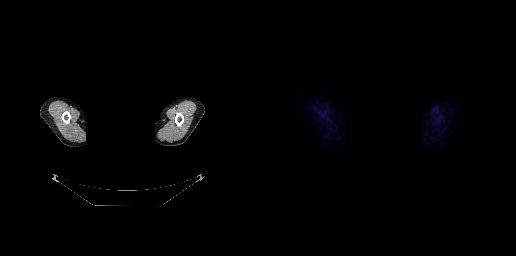
Negative for PSMA-avid disease on this slice.
Head region blanked for anonymization (face removed).